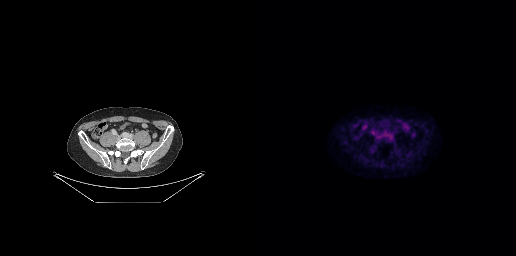
{"modality":"PSMA PET/CT","view":"axial","tracer":"[18F]PSMA-1007","image_size":[516,256],"boxes_on":"pet_panel","coord_format":"x0,y0,x1,y1","lesion_bboxes":[[389,135,392,139]]}